Paired axial CT (left) and PSMA PET (right), [18F]PSMA-1007 tracer. Slice 149 of 375. PET matrix 200×200, 4.1 mm in-plane voxel size.
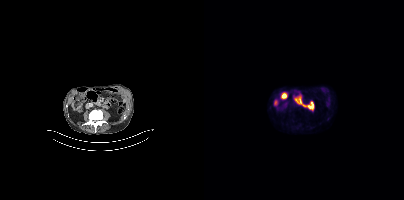
No tumor lesions annotated on this slice.